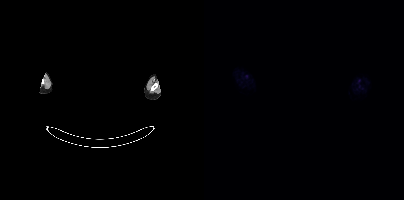
{"modality":"PSMA PET/CT","view":"axial","tracer":"[18F]PSMA-1007","image_size":[404,200],"boxes_on":"pet_panel","coord_format":"x0,y0,x1,y1","psma_avid_lesions":false,"deidentification":"head region blanked (face removed)"}